Two-panel axial: CT | PSMA PET, [68Ga]Ga-PSMA-11 tracer. Slice 28 of 195.
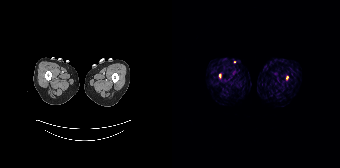
Coordinates are pixels of the whole 340×168 image, on the PET (right) panel. Small PSMA-avid foci (2 to 4 PET voxels across) near (center x, center y): (219, 75); (287, 77).